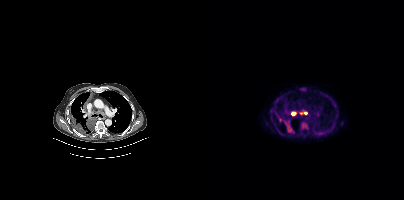
Coordinates are pixels of the whole 404×200 image, on the PET (right) panel. PSMA-avid tumor lesion bounding boxes (x1, y1, x2, y2): x1=279 y1=118 x2=292 y2=132 / x1=301 y1=123 x2=308 y2=129 / x1=299 y1=110 x2=307 y2=114 / x1=291 y1=111 x2=295 y2=115. Left: CT. Right: PSMA PET, same axial level, [18F]PSMA-1007 tracer.